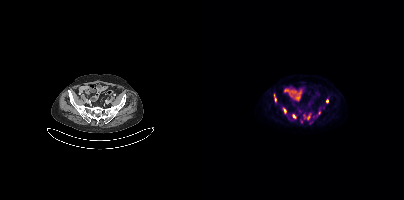
Coordinates are pixels of the whole 404×200 image, on the PET (right) panel. (showing 8 of 10 foci) PSMA-avid tumor lesion bounding boxes (x1, y1, x2, y2): x1=274 y1=94 x2=276 y2=101; x1=283 y1=108 x2=286 y2=113. Small PSMA-avid foci (2 to 4 PET voxels across) near (center x, center y): (294, 116); (327, 101); (304, 118); (301, 121); (308, 119); (319, 112).